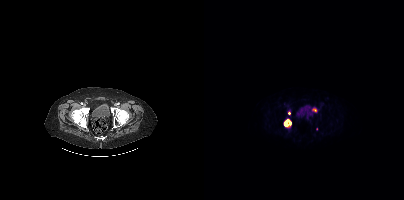
{"modality":"PSMA PET/CT","view":"axial","tracer":"18F","image_size":[404,200],"boxes_on":"pet_panel","coord_format":"x0,y0,x1,y1","partial":true,"lesion_bboxes":[[284,119,291,126]],"small_foci_centers":[[314,110]]}